Paired axial CT (left) and PSMA PET (right), 68Ga tracer. Slice position z = -343 mm. PET matrix 256×256, 2.7 mm in-plane voxel size.
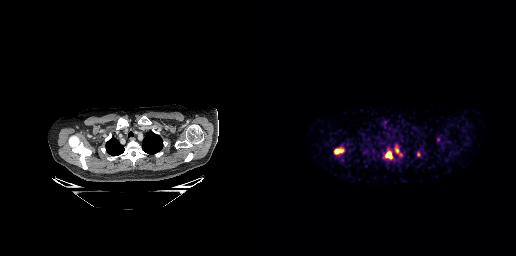
Coordinates are pixels of the whole 516×256 image, on the PET (right) panel. PSMA-avid tumor lesion bounding boxes:
| # | x0 | y0 | x1 | y1 |
|---|---|---|---|---|
| 1 | 334 | 148 | 343 | 154 |
| 2 | 385 | 151 | 392 | 158 |
| 3 | 417 | 152 | 420 | 156 |
Small PSMA-avid focus (2 to 4 PET voxels across) near (center x, center y): (397, 150).